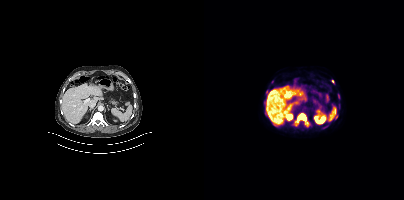
Coordinates are pixels of the whole 404×200 image, on the PET (right) panel. PSMA-avid tumor lesion bounding boxes (x0,y0,x1,y1): [295,113,308,126] [266,90,268,94]. Small PSMA-avid foci (2 to 4 PET voxels across) near (center x, center y): (336, 115) (332, 81) (338, 96) (323, 127).